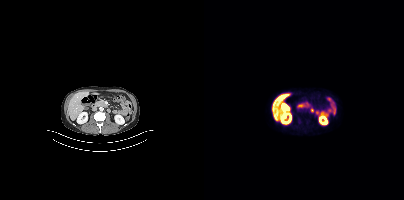
No PSMA-avid tumor lesions on this slice.